Technique: Paired axial CT (left) and PSMA PET (right), 68Ga tracer. acquired on Siemens Biograph 64-4R TruePoint. slice 115 of 195.
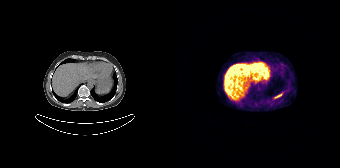
Findings: This slice has no annotated PSMA-avid lesion.